Technique: Left: CT. Right: PSMA PET, same axial level, [18F]PSMA-1007 tracer.
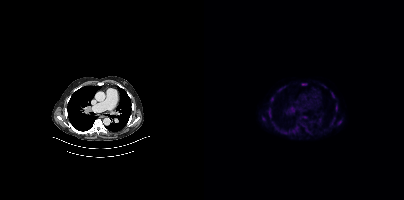
Findings: Coordinates are pixels of the whole 404×200 image, on the PET (right) panel. (showing 12 of 16 foci) PSMA-avid tumor lesion bounding boxes (x1, y1, x2, y2): x1=286 y1=107 x2=292 y2=113 | x1=268 y1=108 x2=271 y2=117 | x1=331 y1=92 x2=334 y2=97 | x1=271 y1=97 x2=273 y2=101 | x1=302 y1=83 x2=306 y2=85 | x1=302 y1=124 x2=306 y2=129 | x1=336 y1=105 x2=337 y2=109. Small PSMA-avid foci (2 to 4 PET voxels across) near (center x, center y): (339, 122) | (305, 117) | (263, 119) | (297, 127) | (280, 89).